Technique: Paired axial CT (left) and PSMA PET (right), [18F]PSMA-1007 tracer. acquired on Siemens Biograph mCT Flow 20. slice position z = 146 mm.
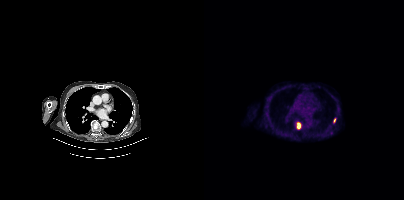
Findings: Coordinates are pixels of the whole 404×200 image, on the PET (right) panel. PSMA-avid tumor lesion bounding boxes (x0, y0)-(x1, y1): (297, 122)-(301, 129) / (333, 118)-(335, 122).